Technique: Two-panel axial: CT | PSMA PET, 18F-PSMA tracer. acquired on Siemens Biograph mCT Flow 20. PET matrix 200×200, 4.1 mm in-plane voxel size.
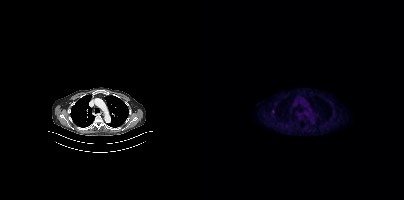
Findings: Coordinates are pixels of the whole 404×200 image, on the PET (right) panel. Small PSMA-avid focus (2 to 4 PET voxels across) near (center x, center y): (273, 111).